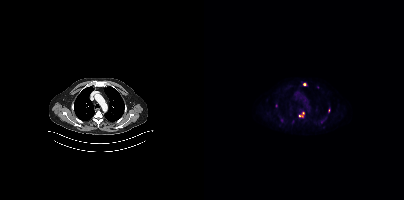
Paired axial CT (left) and PSMA PET (right), [18F]PSMA-1007 tracer. Slice 300 of 395.
Coordinates are pixels of the whole 404×200 image, on the PET (right) panel. PSMA-avid tumor lesion bounding boxes (partial; 1 more focus not listed):
| # | x0 | y0 | x1 | y1 |
|---|---|---|---|---|
| 1 | 299 | 112 | 304 | 117 |
Small PSMA-avid foci (2 to 4 PET voxels across) near (center x, center y): (304, 84); (276, 105).